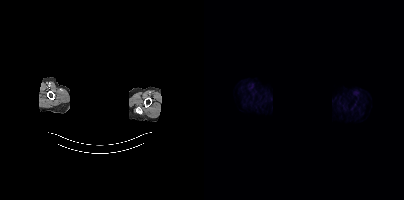
Head region blanked for anonymization (face removed).
No PSMA-avid tumor lesions on this slice.